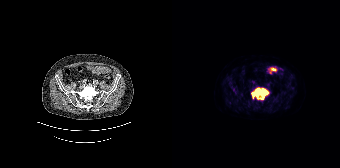
Technique: Paired axial CT (left) and PSMA PET (right), [18F]PSMA-1007 tracer. slice 41 of 165. PET matrix 168×168, 4.1 mm in-plane voxel size.
Findings: Coordinates are pixels of the whole 340×168 image, on the PET (right) panel. PSMA-avid tumor lesion bounding box (x1, y1, x2, y2): x1=251 y1=87 x2=269 y2=100. Small PSMA-avid focus (2 to 4 PET voxels across) near (center x, center y): (268, 84).